Head region blanked for anonymization (face removed). Paired axial CT (left) and PSMA PET (right), [18F]PSMA-1007 tracer. Acquired on Siemens Biograph mCT Flow 20. Slice 423 of 423. PET matrix 200×200, 4.1 mm in-plane voxel size.
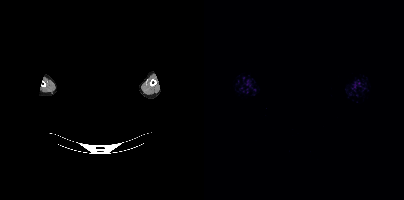
No tumor lesions annotated on this slice.